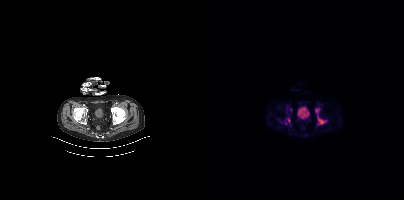
{"modality":"PSMA PET/CT","view":"axial","tracer":"18F","image_size":[404,200],"boxes_on":"pet_panel","coord_format":"x0,y0,x1,y1","lesion_bboxes":[[315,108,326,124],[285,118,290,124]],"small_foci_centers":[[290,109]]}